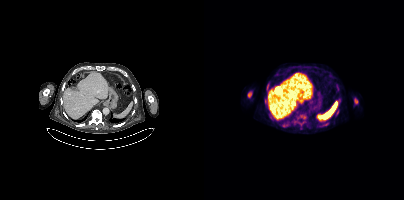
Coordinates are pixels of the whole 404×200 image, on the PET (right) panel. PSMA-avid tumor lesion bounding boxes (x0,y0,x1,y1): [248,92,251,97]; [354,98,357,103]. Small PSMA-avid foci (2 to 4 PET voxels across) near (center x, center y): (267, 87); (301, 124).